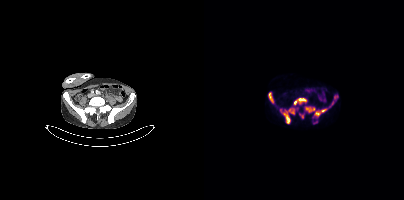
- Left: CT. Right: PSMA PET, same axial level, [18F]PSMA-1007 tracer
- slice 133 of 409
- PET matrix 200×200, 4.1 mm in-plane voxel size
Findings: Coordinates are pixels of the whole 404×200 image, on the PET (right) panel. PSMA-avid tumor lesion bounding boxes (x0, y0)-(x1, y1): (283, 108)-(294, 123); (294, 98)-(306, 104); (313, 111)-(320, 118); (268, 92)-(274, 103); (305, 107)-(315, 112); (330, 95)-(338, 106); (313, 121)-(317, 123). Small PSMA-avid foci (2 to 4 PET voxels across) near (center x, center y): (324, 110); (281, 109); (302, 116).